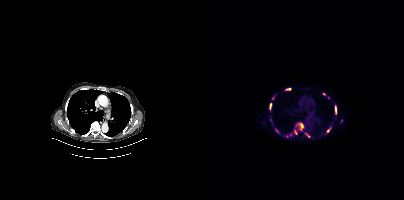
Findings: Coordinates are pixels of the whole 404×200 image, on the PET (right) panel. (showing 11 of 15 foci) PSMA-avid tumor lesion bounding boxes (x0,y0,x1,y1): [297,122,303,129] [335,106,336,114] [269,103,271,109] [305,133,310,137] [285,88,290,90] [294,129,296,133]. Small PSMA-avid foci (2 to 4 PET voxels across) near (center x, center y): (291, 134) (327, 131) (328, 97) (330, 127) (276, 130).
- Paired axial CT (left) and PSMA PET (right), 68Ga tracer
- PET matrix 200×200, 4.1 mm in-plane voxel size